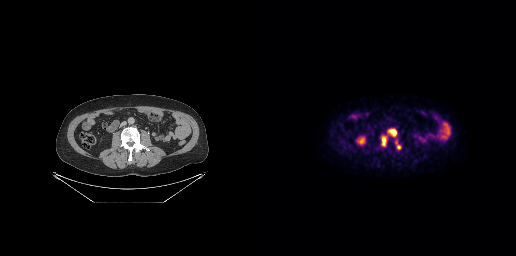
{"modality":"PSMA PET/CT","view":"axial","tracer":"[18F]PSMA-1007","image_size":[516,256],"boxes_on":"pet_panel","coord_format":"x0,y0,x1,y1","lesion_bboxes":[[387,128,397,137],[381,135,387,146],[395,140,401,149]]}